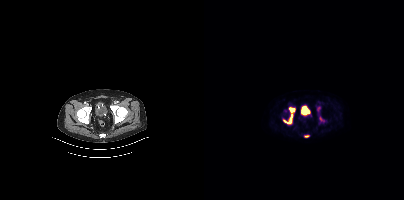
Coordinates are pixels of the whole 404×200 image, on the PET (right) panel. PSMA-avid tumor lesion bounding box (x0, y0)-(x1, y1): (283, 108)-(294, 124). Small PSMA-avid foci (2 to 4 PET voxels across) near (center x, center y): (306, 136) / (320, 118) / (318, 107). Two-panel axial: CT | PSMA PET, 18F-PSMA tracer. Slice position z = -254 mm.